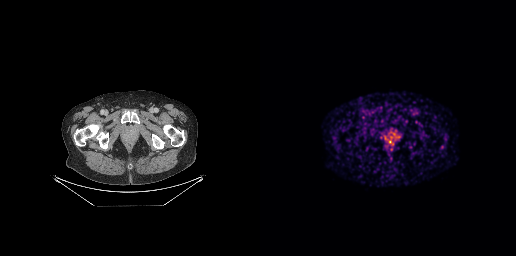
modality: PSMA PET/CT | tracer: [68Ga]Ga-PSMA-11 | view: axial | PET matrix: 256×256
Coordinates are pixels of the whole 516×256 image, on the PET (right) panel. PSMA-avid tumor lesion bounding box (x0,y0,x1,y1): [385,132,396,142].